Left: CT. Right: PSMA PET, same axial level, 18F-PSMA tracer. Acquired on Siemens Biograph mCT Flow 20. Slice position z = -939 mm.
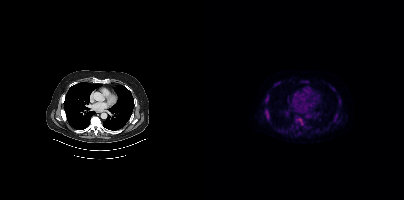
Coordinates are pixels of the whole 404×200 image, on the PET (right) panel. PSMA-avid tumor lesion bounding boxes (partial; 2 more foci not listed):
| # | x0 | y0 | x1 | y1 |
|---|---|---|---|---|
| 1 | 264 | 108 | 269 | 121 |
| 2 | 296 | 117 | 303 | 124 |
| 3 | 265 | 95 | 269 | 102 |
| 4 | 333 | 114 | 337 | 121 |
| 5 | 302 | 80 | 306 | 83 |
Small PSMA-avid foci (2 to 4 PET voxels across) near (center x, center y): (339, 101); (276, 83); (278, 130).